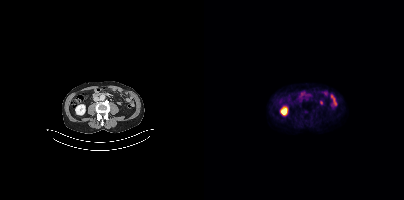
This slice has no annotated PSMA-avid lesion. Left: CT. Right: PSMA PET, same axial level, 18F-PSMA tracer. Slice 157 of 423.